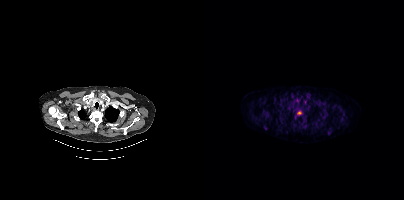
Findings: Coordinates are pixels of the whole 404×200 image, on the PET (right) panel. Small PSMA-avid foci (2 to 4 PET voxels across) near (center x, center y): (299, 112); (328, 133).
- Paired axial CT (left) and PSMA PET (right), [18F]PSMA-1007 tracer